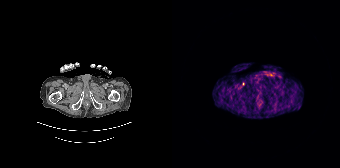
Only PSMA-avid lesion pieces thinner than 2 PET voxels on this slice (not listed).